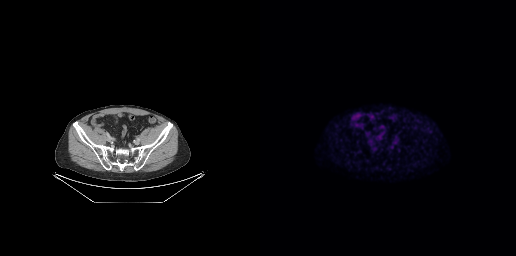
- Two-panel axial: CT | PSMA PET, 18F-PSMA tracer
- acquired on GE Discovery 690
- PET matrix 256×256, 2.7 mm in-plane voxel size
Findings: No tumor lesions annotated on this slice.